Left: CT. Right: PSMA PET, same axial level, 68Ga-PSMA tracer. Slice 43 of 263.
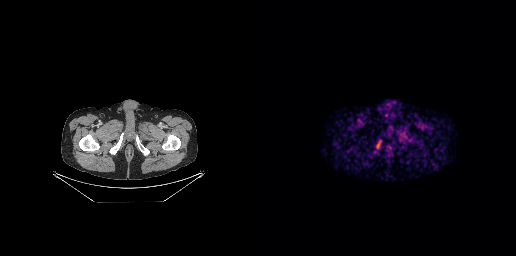
Negative for PSMA-avid disease on this slice.